Left: CT. Right: PSMA PET, same axial level, [18F]PSMA-1007 tracer.
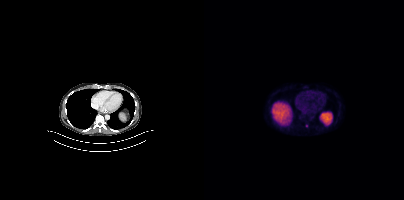
No tumor lesions annotated on this slice.